Technique: Left: CT. Right: PSMA PET, same axial level, 18F-PSMA tracer. slice 279 of 389. PET matrix 200×200, 4.1 mm in-plane voxel size.
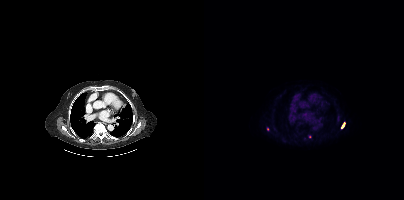
Findings: Coordinates are pixels of the whole 404×200 image, on the PET (right) panel. PSMA-avid tumor lesion bounding box (x0, y0)-(x1, y1): (341, 122)-(344, 128). Small PSMA-avid foci (2 to 4 PET voxels across) near (center x, center y): (267, 129) | (309, 136).